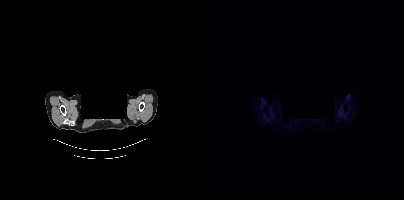
{"modality":"PSMA PET/CT","view":"axial","tracer":"18F-PSMA","image_size":[404,200],"boxes_on":"pet_panel","coord_format":"x0,y0,x1,y1","psma_avid_lesions":false,"deidentification":"face masked with black rectangle"}